Paired axial CT (left) and PSMA PET (right), 18F tracer.
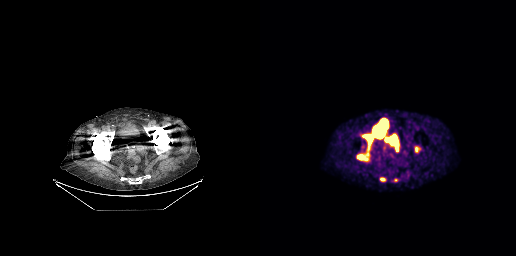
Coordinates are pixels of the whole 516×256 image, on the PET (right) panel. PSMA-avid tumor lesion bounding boxes:
| # | x0 | y0 | x1 | y1 |
|---|---|---|---|---|
| 1 | 362 | 118 | 388 | 150 |
| 2 | 357 | 153 | 368 | 160 |
| 3 | 380 | 177 | 385 | 181 |